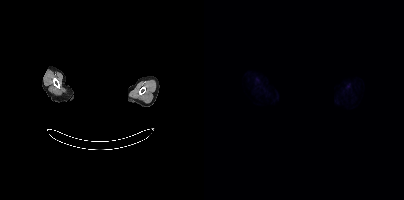
No PSMA-avid tumor lesions on this slice. Paired axial CT (left) and PSMA PET (right), 18F tracer. The head region is masked for de-identification.